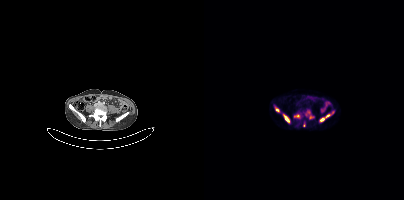
Technique: Two-panel axial: CT | PSMA PET, [68Ga]Ga-PSMA-11 tracer.
Findings: Coordinates are pixels of the whole 404×200 image, on the PET (right) panel. (showing 6 of 7 foci) PSMA-avid tumor lesion bounding boxes (x0, y0)-(x1, y1): (284, 115)-(289, 122); (294, 114)-(299, 118); (275, 107)-(278, 111); (326, 114)-(330, 117); (320, 118)-(324, 121). Small PSMA-avid focus (2 to 4 PET voxels across) near (center x, center y): (308, 111).